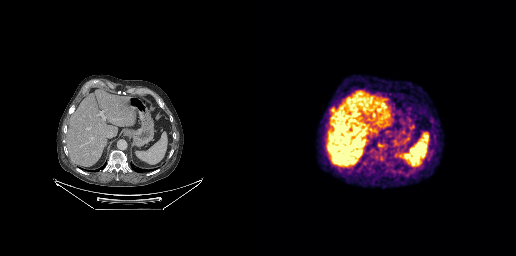
Findings: Coordinates are pixels of the whole 516×256 image, on the PET (right) panel. Small PSMA-avid focus (2 to 4 PET voxels across) near (center x, center y): (330, 108).
Technique: Paired axial CT (left) and PSMA PET (right), 18F-PSMA tracer. slice 164 of 263.